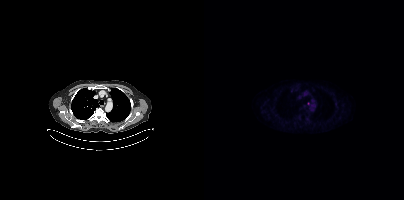
{"modality":"PSMA PET/CT","view":"axial","tracer":"18F-PSMA","image_size":[404,200],"boxes_on":"pet_panel","coord_format":"x0,y0,x1,y1","lesion_bboxes":[],"small_foci_centers":[[291,90],[308,103]]}